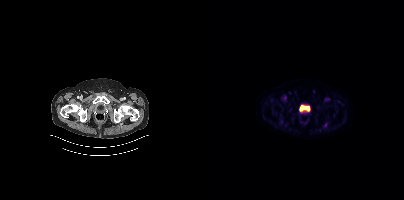
No tumor lesions annotated on this slice.